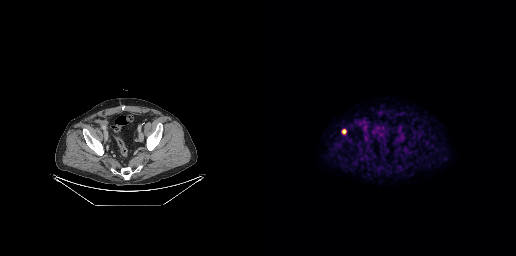
Coordinates are pixels of the whole 516×256 image, on the PET (right) panel. PSMA-avid tumor lesion bounding box (x1, y1, x2, y2): x1=342 y1=129 x2=346 y2=133.